Privacy masking over the head, with the pixels inside a rectangle set to black. Left: CT. Right: PSMA PET, same axial level, 18F-PSMA tracer. Acquired on Siemens Biograph mCT Flow 20. Slice 394 of 448. PET matrix 200×200, 4.1 mm in-plane voxel size.
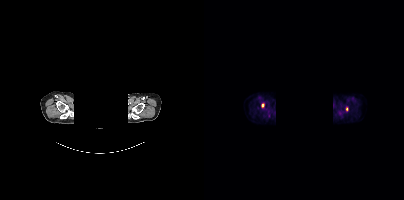
Coordinates are pixels of the whole 404×200 image, on the PET (right) panel. Small PSMA-avid foci (2 to 4 PET voxels across) near (center x, center y): (262, 105); (346, 109).